- Left: CT. Right: PSMA PET, same axial level, 18F tracer
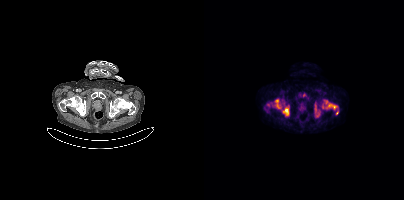
Findings: Coordinates are pixels of the whole 404×200 image, on the PET (right) panel. (showing 7 of 9 foci) PSMA-avid tumor lesion bounding boxes (x0,y0,x1,y1): [326,101,337,109] [282,108,288,115] [277,104,281,108]. Small PSMA-avid foci (2 to 4 PET voxels across) near (center x, center y): (268, 105) (277, 101) (337, 112) (315, 109).